Two-panel axial: CT | PSMA PET, 18F-PSMA tracer. Slice 399 of 423. PET matrix 200×200, 4.1 mm in-plane voxel size. Face de-identified by blanking a block of the head.
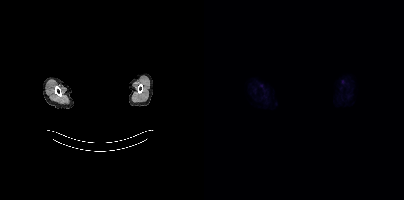
This slice has no annotated PSMA-avid lesion.